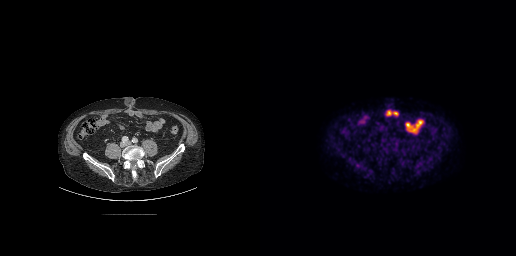
No PSMA-avid tumor lesions on this slice. Left: CT. Right: PSMA PET, same axial level, 18F-PSMA tracer. Slice position z = -545 mm. PET matrix 256×256, 2.7 mm in-plane voxel size.